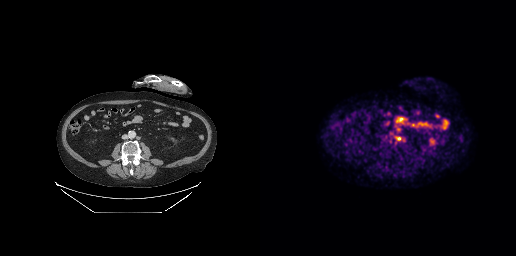
{"modality":"PSMA PET/CT","view":"axial","tracer":"18F-PSMA","image_size":[516,256],"boxes_on":"pet_panel","coord_format":"x0,y0,x1,y1","lesion_bboxes":[],"small_foci_centers":[[398,138]]}